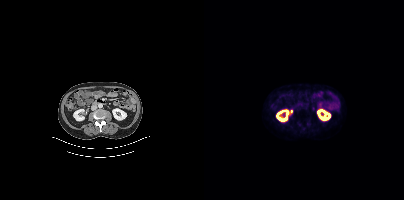
Findings: This slice has no annotated PSMA-avid lesion.
Technique: Two-panel axial: CT | PSMA PET, [18F]PSMA-1007 tracer. acquired on Siemens Biograph mCT Flow 20.